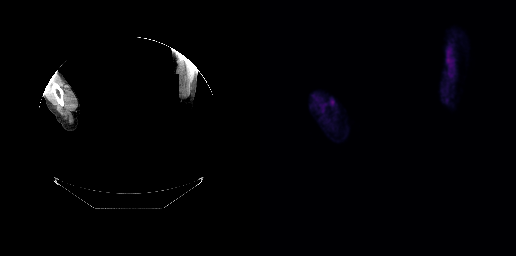
Paired axial CT (left) and PSMA PET (right), [18F]PSMA-1007 tracer. Acquired on GE Discovery 690. Any black rectangle over the head is a privacy mask, not anatomy. Negative for PSMA-avid disease on this slice.